modality: PSMA PET/CT | tracer: 18F-PSMA | view: axial | PET matrix: 200×200
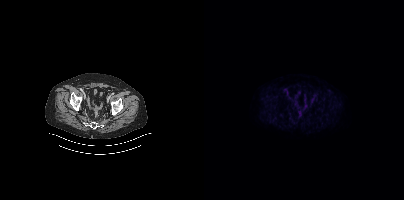
No PSMA-avid tumor lesions on this slice.